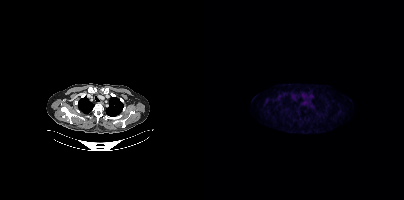
No PSMA-avid tumor lesions on this slice.